Two-panel axial: CT | PSMA PET, 18F tracer. PET matrix 200×200, 4.1 mm in-plane voxel size.
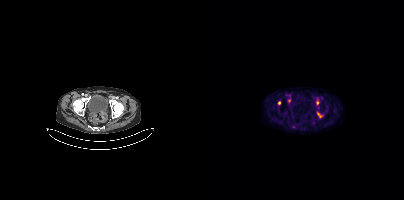
Coordinates are pixels of the whole 404×200 image, on the PET (right) panel. PSMA-avid tumor lesion bounding box (x0, y0)-(x1, y1): (317, 112)-(321, 117). Small PSMA-avid foci (2 to 4 PET voxels across) near (center x, center y): (279, 103) / (317, 102).